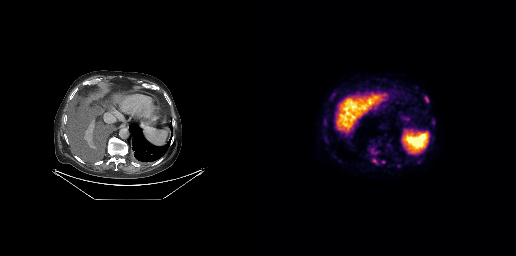
Coordinates are pixels of the whole 516×256 image, on the PET (right) panel. PSMA-avid tumor lesion bounding box (x1, y1, x2, y2): x1=432 y1=119 x2=434 y2=124. Small PSMA-avid foci (2 to 4 PET voxels across) near (center x, center y): (427, 100) / (374, 160) / (398, 165) / (383, 161).